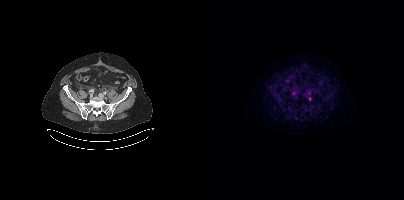
{"image_size":[404,200],"boxes_on":"pet_panel","coord_format":"x0,y0,x1,y1","lesion_bboxes":[],"small_foci_centers":[[309,98]],"modality":"PSMA PET/CT","view":"axial","tracer":"18F-PSMA"}